Two-panel axial: CT | PSMA PET, 18F tracer.
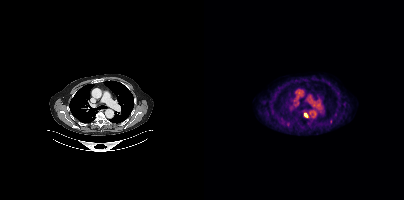
Coordinates are pixels of the whole 404×200 image, on the PET (right) panel. PSMA-avid tumor lesion bounding box (x0,y0,x1,y1): [304,113,308,117]. Small PSMA-avid focus (2 to 4 PET voxels across) near (center x, center y): (330, 120).